Two-panel axial: CT | PSMA PET, 18F-PSMA tracer. PET matrix 200×200, 4.1 mm in-plane voxel size.
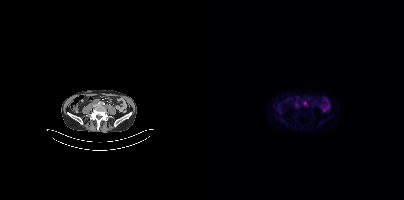
Coordinates are pixels of the whole 404×200 image, on the PET (right) panel. (showing 1 of 2 foci) Small PSMA-avid focus (2 to 4 PET voxels across) near (center x, center y): (304, 103).